Left: CT. Right: PSMA PET, same axial level, 18F tracer. Slice 69 of 401.
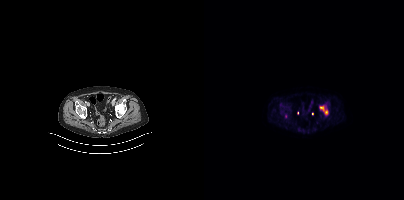
Coordinates are pixels of the whole 404×200 image, on the PET (right) panel. (showing 2 of 4 foci) PSMA-avid tumor lesion bounding box (x1, y1, x2, y2): x1=320 y1=105 x2=328 y2=114. Small PSMA-avid focus (2 to 4 PET voxels across) near (center x, center y): (280, 104).